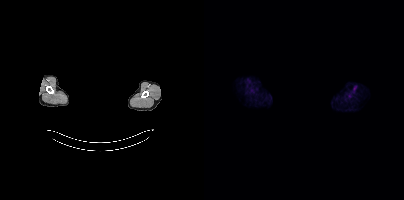
Technique: Left: CT. Right: PSMA PET, same axial level, 18F tracer. acquired on Siemens Biograph mCT Flow 20. slice position z = 1814 mm.
Note: The head region is masked for de-identification.
Findings: Only PSMA-avid lesion pieces thinner than 2 PET voxels on this slice (not listed).